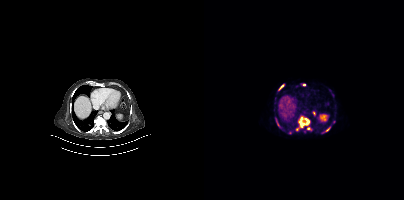
Coordinates are pixels of the whole 404×200 image, on the PET (right) panel. (showing 7 of 9 foci) PSMA-avid tumor lesion bounding boxes (x0,y0,x1,y1): [299,116,309,127]; [275,117,280,126]; [279,84,284,90]; [326,127,330,131]. Small PSMA-avid foci (2 to 4 PET voxels across) near (center x, center y): (308, 128); (304, 84); (297, 129).
modality: PSMA PET/CT | tracer: 68Ga-PSMA | view: axial | PET matrix: 200×200